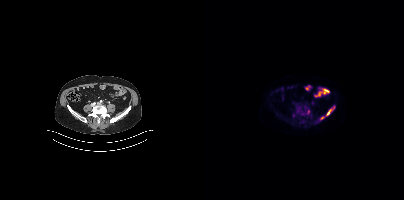
modality: PSMA PET/CT | tracer: [18F]PSMA-1007 | view: axial | PET matrix: 200×200
Coordinates are pixels of the whole 404×200 image, on the PET (right) panel. PSMA-avid tumor lesion bounding boxes (x0,y0,x1,y1): [326,106,334,115], [320,116,324,119]. Small PSMA-avid foci (2 to 4 PET voxels across) near (center x, center y): (293, 115), (308, 111).